- Left: CT. Right: PSMA PET, same axial level, 18F-PSMA tracer
- acquired on Siemens Biograph mCT Flow 20
- slice position z = 1721 mm
- PET matrix 200×200, 4.1 mm in-plane voxel size
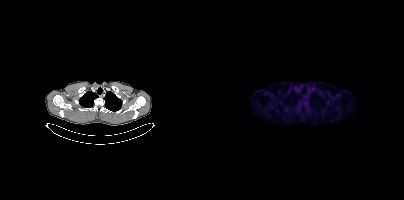
Findings: This slice has no annotated PSMA-avid lesion.